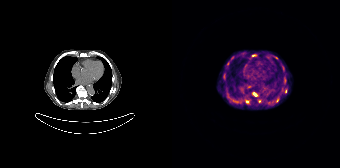
Coordinates are pixels of the whole 340×168 image, on the PET (right) panel. PSMA-avid tumor lesion bounding boxes (x0, y0)-(x1, y1): (253, 92)-(257, 96) / (252, 54)-(256, 56) / (284, 78)-(285, 83). Small PSMA-avid foci (2 to 4 PET voxels across) near (center x, center y): (224, 75) / (228, 63) / (232, 57) / (259, 101) / (277, 100) / (285, 91) / (247, 101) / (283, 68) / (276, 57).